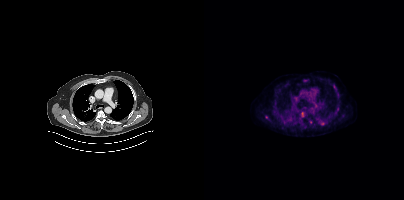
Findings: Coordinates are pixels of the whole 404×200 image, on the PET (right) panel. (showing 5 of 6 foci) PSMA-avid tumor lesion bounding box (x0,y0,x1,y1): [301,112,304,117]. Small PSMA-avid foci (2 to 4 PET voxels across) near (center x, center y): (310, 121) (337, 109) (323, 123) (266, 117).
Technique: Left: CT. Right: PSMA PET, same axial level, 18F tracer.